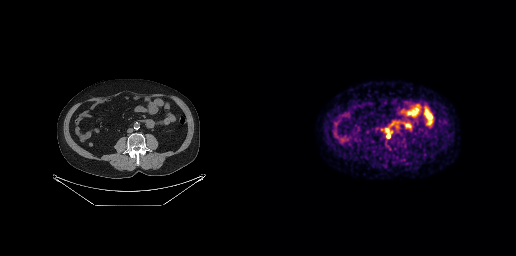
Left: CT. Right: PSMA PET, same axial level, 18F tracer. Slice 110 of 263. PET matrix 256×256, 2.7 mm in-plane voxel size.
Coordinates are pixels of the whole 516×256 image, on the PET (right) panel. PSMA-avid tumor lesion bounding boxes:
| # | x0 | y0 | x1 | y1 |
|---|---|---|---|---|
| 1 | 386 | 130 | 390 | 138 |